Left: CT. Right: PSMA PET, same axial level, 18F tracer. Slice position z = -542 mm. PET matrix 200×200, 4.1 mm in-plane voxel size.
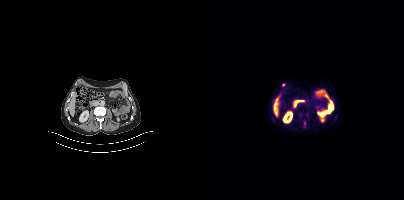
Only PSMA-avid lesion pieces thinner than 2 PET voxels on this slice (not listed).